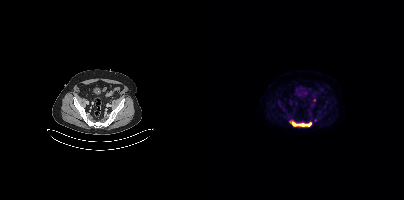
Paired axial CT (left) and PSMA PET (right), 18F tracer.
Coordinates are pixels of the whole 404×200 image, on the PET (right) panel. PSMA-avid tumor lesion bounding boxes (partial; 1 more focus not listed):
| # | x0 | y0 | x1 | y1 |
|---|---|---|---|---|
| 1 | 289 | 120 | 311 | 126 |